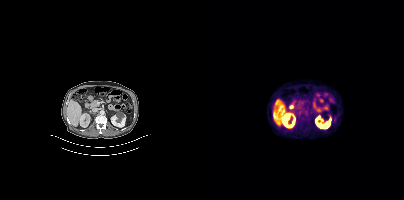
Technique: Two-panel axial: CT | PSMA PET, 18F-PSMA tracer. acquired on Siemens Biograph mCT Flow 20.
Findings: This slice has no annotated PSMA-avid lesion.